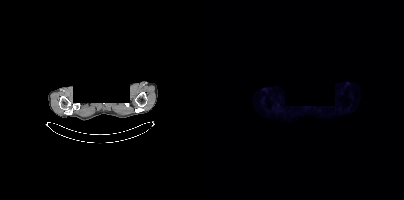
deidentification: head region blanked (face removed) | modality: PSMA PET/CT | tracer: 18F-PSMA | view: axial
No tumor lesions annotated on this slice.